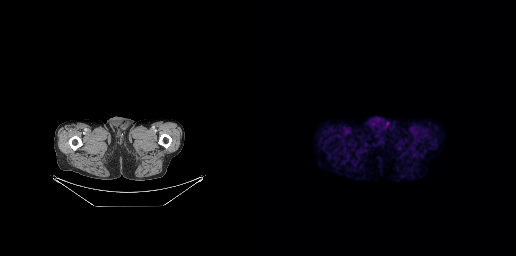
{"modality":"PSMA PET/CT","view":"axial","tracer":"[18F]PSMA-1007","image_size":[516,256],"boxes_on":"pet_panel","coord_format":"x0,y0,x1,y1","psma_avid_lesions":false}